Technique: Two-panel axial: CT | PSMA PET, 18F-PSMA tracer. acquired on Siemens Biograph mCT Flow 20. slice position z = -640 mm.
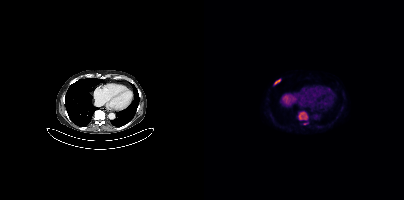
Findings: Coordinates are pixels of the whole 404×200 image, on the PET (right) panel. PSMA-avid tumor lesion bounding boxes (x1, y1, x2, y2): x1=299 y1=112 x2=307 y2=119 / x1=274 y1=79 x2=280 y2=84. Small PSMA-avid focus (2 to 4 PET voxels across) near (center x, center y): (304, 123).